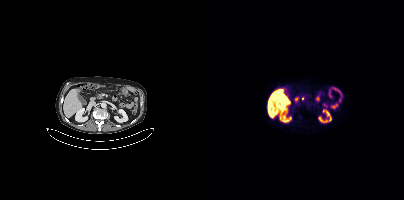
Negative for PSMA-avid disease on this slice.